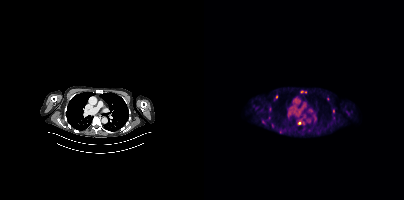
Coordinates are pixels of the whole 404×200 image, on the PET (right) panel. (showing 2 of 3 foci) Small PSMA-avid foci (2 to 4 PET voxels across) near (center x, center y): (299, 123); (333, 111). Left: CT. Right: PSMA PET, same axial level, [18F]PSMA-1007 tracer.